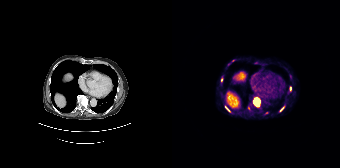
Findings: Coordinates are pixels of the whole 340×168 image, on the PET (right) panel. (showing 7 of 8 foci) PSMA-avid tumor lesion bounding boxes (x0,y0,x1,y1): [253,98,259,106], [280,106,284,111], [225,106,230,111]. Small PSMA-avid foci (2 to 4 PET voxels across) near (center x, center y): (249, 107), (221, 79), (290, 88), (255, 62).
- Two-panel axial: CT | PSMA PET, 68Ga tracer
- acquired on Siemens Biograph 64-4R TruePoint
- PET matrix 168×168, 4.1 mm in-plane voxel size